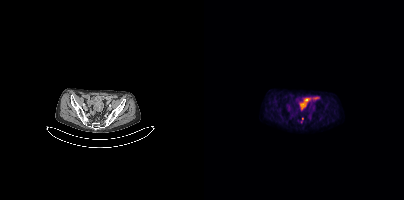
Findings: Coordinates are pixels of the whole 404×200 image, on the PET (right) panel. Small PSMA-avid focus (2 to 4 PET voxels across) near (center x, center y): (302, 118).
- Two-panel axial: CT | PSMA PET, 18F-PSMA tracer
- PET matrix 200×200, 4.1 mm in-plane voxel size